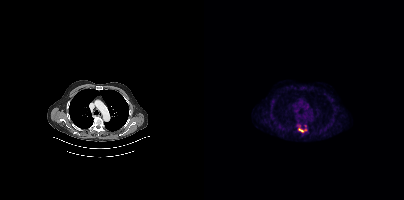
modality: PSMA PET/CT | tracer: 18F-PSMA | view: axial
Coordinates are pixels of the whole 404×200 image, on the PET (right) panel. (showing 1 of 2 foci) PSMA-avid tumor lesion bounding box (x1, y1, x2, y2): x1=298 y1=128 x2=306 y2=132.